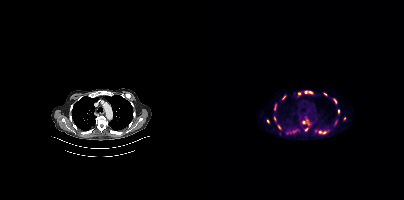
{"modality":"PSMA PET/CT","view":"axial","tracer":"[18F]PSMA-1007","image_size":[404,200],"boxes_on":"pet_panel","coord_format":"x0,y0,x1,y1","partial":true,"lesion_bboxes":[[303,90,313,94],[302,119,309,124],[297,92,301,96],[333,98,336,103],[274,104,276,110],[274,116,276,121],[267,119,269,123]],"small_foci_centers":[[306,129],[279,126],[325,94],[344,118],[324,132]]}